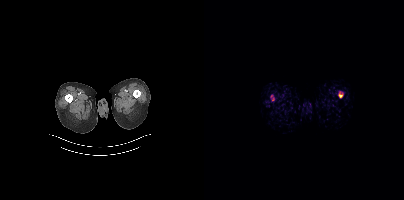
Negative for PSMA-avid disease on this slice. Two-panel axial: CT | PSMA PET, 68Ga-PSMA tracer. Acquired on Siemens Biograph mCT Flow 20. Slice position z = 268 mm.